Two-panel axial: CT | PSMA PET, 18F tracer. Acquired on Siemens Biograph mCT Flow 20. PET matrix 200×200, 4.1 mm in-plane voxel size.
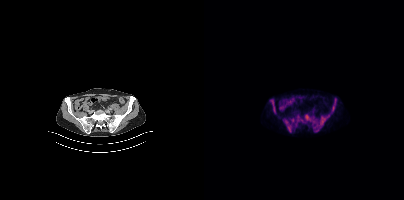
Coordinates are pixels of the whole 404×200 image, on the PET (right) panel. PSMA-avid tumor lesion bounding boxes (partial; 1 more focus not listed):
| # | x0 | y0 | x1 | y1 |
|---|---|---|---|---|
| 1 | 285 | 120 | 291 | 132 |
| 2 | 320 | 117 | 325 | 124 |
| 3 | 273 | 108 | 275 | 112 |
| 4 | 307 | 115 | 309 | 119 |
| 5 | 333 | 106 | 334 | 110 |